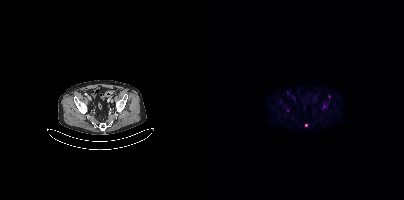
Paired axial CT (left) and PSMA PET (right), [18F]PSMA-1007 tracer. Slice position z = -1441 mm. Coordinates are pixels of the whole 404×200 image, on the PET (right) panel. (showing 2 of 5 foci) Small PSMA-avid foci (2 to 4 PET voxels across) near (center x, center y): (306, 125) | (280, 101).